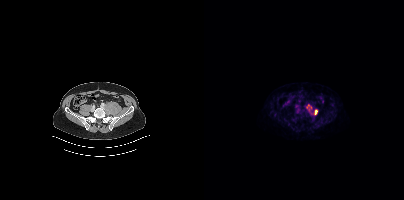
Technique: Two-panel axial: CT | PSMA PET, 18F-PSMA tracer. acquired on Siemens Biograph mCT Flow 20. slice position z = -782 mm.
Findings: Coordinates are pixels of the whole 404×200 image, on the PET (right) panel. (showing 2 of 4 foci) PSMA-avid tumor lesion bounding boxes (x1, y1, x2, y2): x1=314 y1=109 x2=317 y2=114; x1=306 y1=104 x2=309 y2=108.